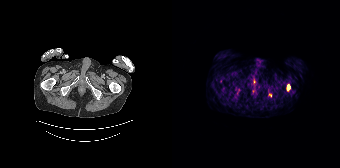
- Paired axial CT (left) and PSMA PET (right), 68Ga tracer
- PET matrix 168×168, 4.1 mm in-plane voxel size
Findings: Coordinates are pixels of the whole 340×168 image, on the PET (right) panel. (showing 1 of 2 foci) PSMA-avid tumor lesion bounding box (x1, y1, x2, y2): x1=287 y1=85 x2=289 y2=90.